- Paired axial CT (left) and PSMA PET (right), [18F]PSMA-1007 tracer
- acquired on Siemens Biograph mCT Flow 20
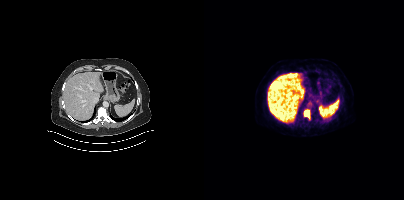
Findings: Coordinates are pixels of the whole 404×200 image, on the PET (right) panel. PSMA-avid tumor lesion bounding box (x1, y1, x2, y2): x1=304 y1=109 x2=310 y2=119.